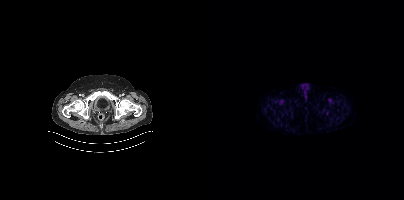
No PSMA-avid tumor lesions on this slice. Paired axial CT (left) and PSMA PET (right), 18F-PSMA tracer. PET matrix 200×200, 4.1 mm in-plane voxel size.